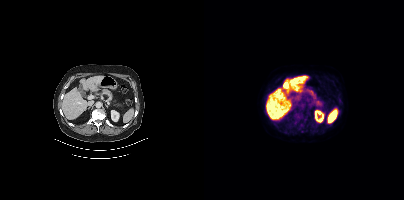
Coordinates are pixels of the whole 404×200 image, on the PET (right) panel. (showing 4 of 5 foci) PSMA-avid tumor lesion bounding boxes (x1, y1, x2, y2): x1=294 y1=114 x2=299 y2=119 | x1=302 y1=116 x2=307 y2=121. Small PSMA-avid foci (2 to 4 PET voxels across) near (center x, center y): (338, 98) | (301, 112).